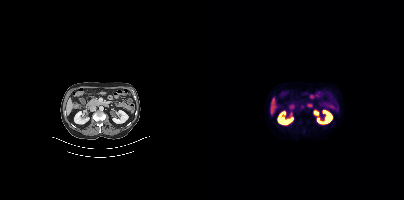
modality: PSMA PET/CT | tracer: 18F | view: axial | PET matrix: 200×200
No tumor lesions annotated on this slice.